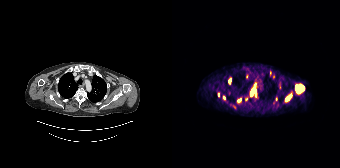
modality: PSMA PET/CT | tracer: 68Ga | view: axial
Coordinates are pixels of the whole 340×168 image, on the PET (right) panel. (showing 8 of 13 foci) PSMA-avid tumor lesion bounding boxes (x1, y1, x2, y2): x1=296 y1=85 x2=304 y2=92; x1=250 y1=88 x2=255 y2=96; x1=286 y1=95 x2=291 y2=100. Small PSMA-avid foci (2 to 4 PET voxels across) near (center x, center y): (238, 100); (270, 72); (229, 80); (255, 84); (218, 94).